modality: PSMA PET/CT | tracer: [18F]PSMA-1007 | view: axial
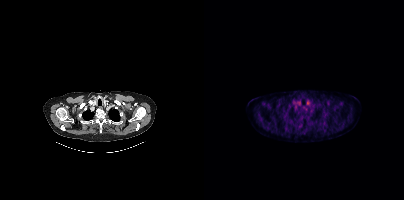
This slice has no annotated PSMA-avid lesion.